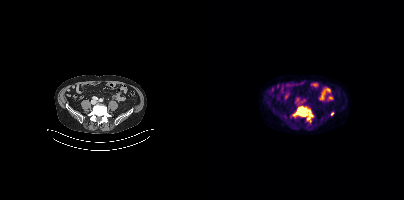
- Two-panel axial: CT | PSMA PET, 18F tracer
- acquired on Siemens Biograph mCT Flow 20
Findings: Coordinates are pixels of the whole 404×200 image, on the PET (right) panel. PSMA-avid tumor lesion bounding box (x0, y0)-(x1, y1): (296, 106)-(311, 119). Small PSMA-avid focus (2 to 4 PET voxels across) near (center x, center y): (332, 113).